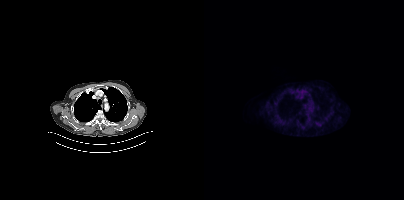
{"modality":"PSMA PET/CT","view":"axial","tracer":"18F-PSMA","image_size":[404,200],"boxes_on":"pet_panel","coord_format":"x0,y0,x1,y1","psma_avid_lesions":false}